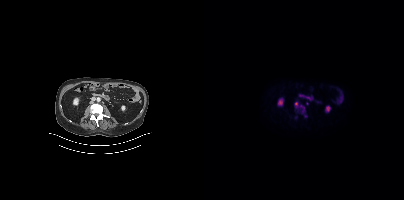
Coordinates are pixels of the whole 404×200 image, on the PET (right) panel. PSMA-avid tumor lesion bounding box (x0,y0,x1,y1): [294,102,307,117].